Technique: Left: CT. Right: PSMA PET, same axial level, [18F]PSMA-1007 tracer.
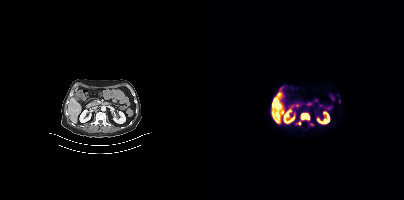
Findings: Coordinates are pixels of the whole 404×200 image, on the PET (right) panel. PSMA-avid tumor lesion bounding boxes (x1, y1, x2, y2): x1=301 y1=113 x2=309 y2=119 | x1=309 y1=123 x2=313 y2=125. Small PSMA-avid foci (2 to 4 PET voxels across) near (center x, center y): (274, 103) | (299, 123).